- Left: CT. Right: PSMA PET, same axial level, [68Ga]Ga-PSMA-11 tracer
- acquired on Siemens Biograph mCT Flow 20
- slice position z = -1272 mm
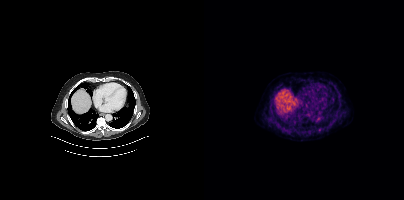
Findings: Coordinates are pixels of the whole 404×200 image, on the PET (right) panel. Small PSMA-avid focus (2 to 4 PET voxels across) near (center x, center y): (319, 129).